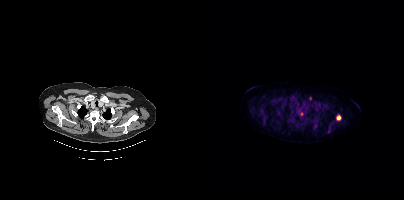
modality: PSMA PET/CT | tracer: [18F]PSMA-1007 | view: axial | PET matrix: 200×200
Coordinates are pixels of the whole 404×200 image, on the PET (right) panel. (showing 3 of 4 foci) PSMA-avid tumor lesion bounding box (x0,y0,x1,y1): [336,115,341,120]. Small PSMA-avid foci (2 to 4 PET voxels across) near (center x, center y): (301, 113), (310, 98).